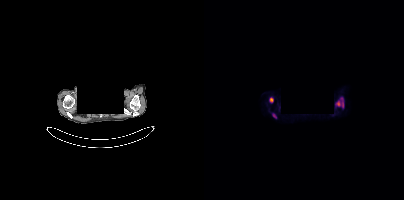
modality: PSMA PET/CT | tracer: 18F-PSMA | view: axial | redaction: rectangular block over head set to black
Coordinates are pixels of the whole 404×200 image, on the PET (right) panel. PSMA-avid tumor lesion bounding boxes (x0, y0)-(x1, y1): (335, 98)-(343, 107); (270, 98)-(273, 102). Small PSMA-avid focus (2 to 4 PET voxels across) near (center x, center y): (274, 115).